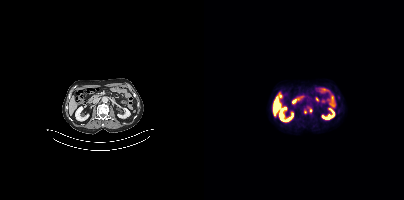
{"modality":"PSMA PET/CT","view":"axial","tracer":"[18F]PSMA-1007","image_size":[404,200],"boxes_on":"pet_panel","coord_format":"x0,y0,x1,y1","lesion_bboxes":[],"small_foci_centers":[[310,110],[305,112]]}